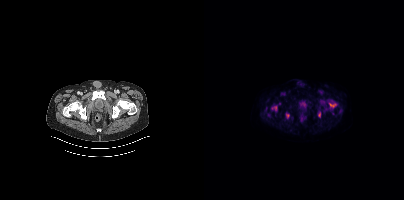
Coordinates are pixels of the whole 404×200 image, on the PET (right) panel. PSMA-avid tumor lesion bounding boxes:
| # | x0 | y0 | x1 | y1 |
|---|---|---|---|---|
| 1 | 272 | 106 | 277 | 110 |
| 2 | 329 | 103 | 335 | 107 |
| 3 | 286 | 113 | 289 | 118 |
Small PSMA-avid foci (2 to 4 PET voxels across) near (center x, center y): (268, 114); (319, 114); (333, 113); (340, 111).
Two-panel axial: CT | PSMA PET, 18F-PSMA tracer. Acquired on Siemens Biograph mCT Flow 20. PET matrix 200×200, 4.1 mm in-plane voxel size.